- Paired axial CT (left) and PSMA PET (right), 18F-PSMA tracer
- PET matrix 200×200, 4.1 mm in-plane voxel size
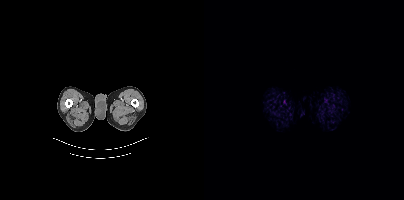
Findings: Negative for PSMA-avid disease on this slice.